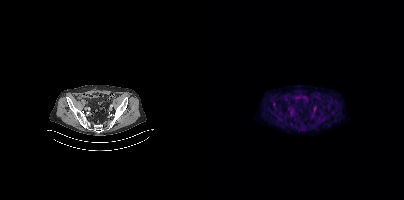
Coordinates are pixels of the whole 404×200 image, on the PET (right) panel. Small PSMA-avid focus (2 to 4 PET voxels across) near (center x, center y): (274, 104).